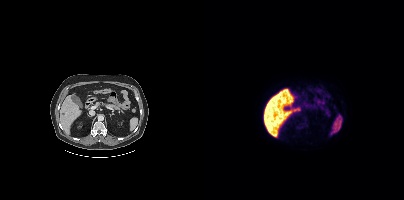
No tumor lesions annotated on this slice.
modality: PSMA PET/CT | tracer: 18F-PSMA | view: axial